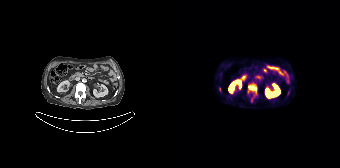
Coordinates are pixels of the whole 340×168 image, on the PET (right) panel. PSMA-avid tumor lesion bounding boxes (x1, y1, x2, y2): x1=248 y1=83 x2=257 y2=99 / x1=219 y1=87 x2=221 y2=91. Small PSMA-avid focus (2 to 4 PET voxels across) near (center x, center y): (287, 94).